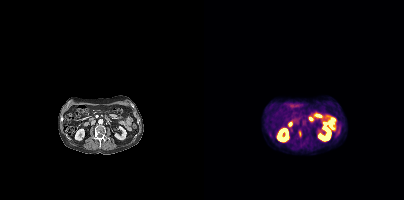
{"image_size":[404,200],"boxes_on":"pet_panel","coord_format":"x0,y0,x1,y1","lesion_bboxes":[[298,130,301,137]],"modality":"PSMA PET/CT","view":"axial","tracer":"[18F]PSMA-1007"}